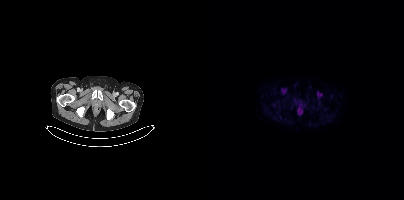
{"modality":"PSMA PET/CT","view":"axial","tracer":"18F","image_size":[404,200],"boxes_on":"pet_panel","coord_format":"x0,y0,x1,y1","psma_avid_lesions":false}